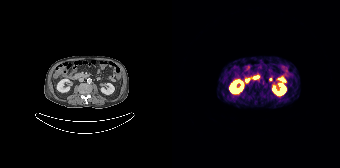
{"image_size":[340,168],"boxes_on":"pet_panel","coord_format":"x0,y0,x1,y1","psma_avid_lesions":false,"modality":"PSMA PET/CT","view":"axial","tracer":"68Ga-PSMA"}